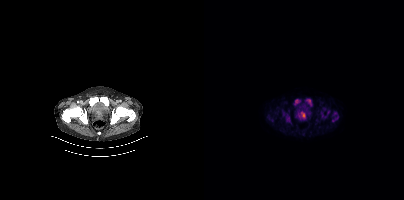
{"modality":"PSMA PET/CT","view":"axial","tracer":"18F","image_size":[404,200],"boxes_on":"pet_panel","coord_format":"x0,y0,x1,y1","partial":true,"lesion_bboxes":[[299,111,305,118],[286,114,291,123],[294,99,300,105],[306,99,311,105],[321,112,326,117],[333,112,337,115],[332,117,336,121],[327,110,329,114]],"small_foci_centers":[[283,113]]}